Paired axial CT (left) and PSMA PET (right), 18F-PSMA tracer.
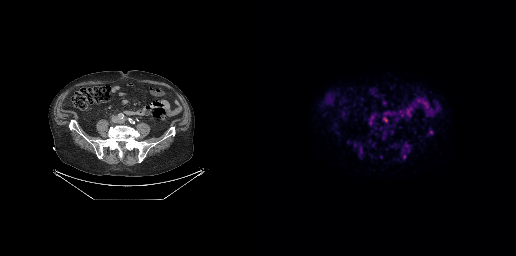
Coordinates are pixels of the whole 516×256 image, on the PET (right) panel. Small PSMA-avid foci (2 to 4 PET voxels across) near (center x, center y): (404, 156) / (431, 132) / (406, 145).